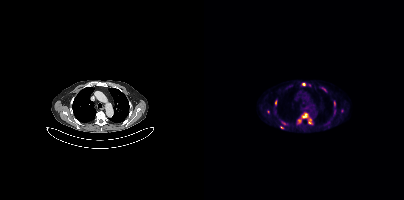
{"modality":"PSMA PET/CT","view":"axial","tracer":"18F","image_size":[404,200],"boxes_on":"pet_panel","coord_format":"x0,y0,x1,y1","partial":true,"lesion_bboxes":[[302,113,308,118],[308,119,311,123],[275,100,276,104]],"small_foci_centers":[[303,84],[324,89],[299,120],[334,103],[282,127],[284,123]]}